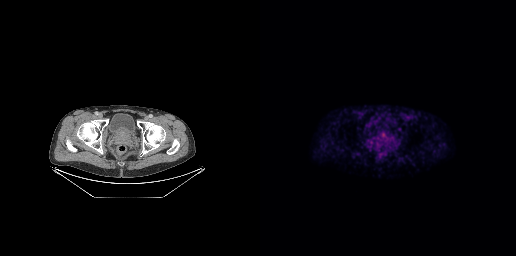
Findings: Coordinates are pixels of the whole 516×256 image, on the PET (right) panel. PSMA-avid tumor lesion bounding boxes (x0, y0)-(x1, y1): (381, 133)-(388, 141); (377, 137)-(381, 140). Small PSMA-avid focus (2 to 4 PET voxels across) near (center x, center y): (377, 142).
Technique: Two-panel axial: CT | PSMA PET, [18F]PSMA-1007 tracer. acquired on GE Discovery 690.